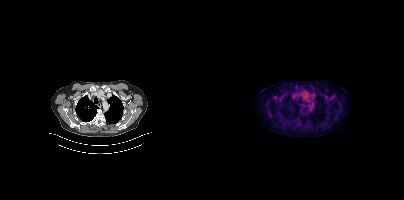
Findings: No PSMA-avid tumor lesions on this slice.
Technique: Left: CT. Right: PSMA PET, same axial level, [18F]PSMA-1007 tracer. acquired on Siemens Biograph mCT Flow 20. PET matrix 200×200, 4.1 mm in-plane voxel size.